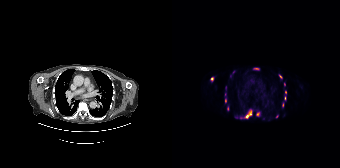
modality: PSMA PET/CT | tracer: [18F]PSMA-1007 | view: axial | PET matrix: 168×168
Coordinates are pixels of the whole 340×168 image, on the PET (right) panel. (showing 8 of 14 foci) PSMA-avid tumor lesion bounding boxes (x0,y0,x1,y1): [245,110,251,118]; [254,68,258,69]. Small PSMA-avid foci (2 to 4 PET voxels across) near (center x, center y): (212, 78); (258, 113); (280, 76); (225, 100); (285, 92); (284, 84).